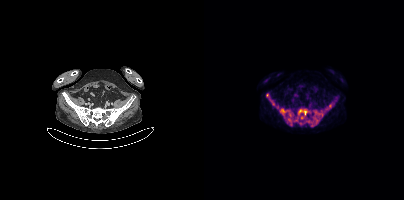
{"modality":"PSMA PET/CT","view":"axial","tracer":"[18F]PSMA-1007","image_size":[404,200],"boxes_on":"pet_panel","coord_format":"x0,y0,x1,y1","partial":true,"lesion_bboxes":[[285,109,321,126],[270,100,278,107]],"small_foci_centers":[[267,95],[329,105]]}